Paired axial CT (left) and PSMA PET (right), [18F]PSMA-1007 tracer. Slice position z = -1088 mm. PET matrix 200×200, 4.1 mm in-plane voxel size.
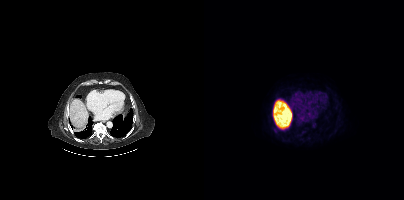
This slice has no annotated PSMA-avid lesion.